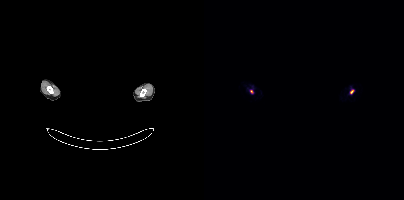
- any black rectangle over the head is a privacy mask, not anatomy
- Paired axial CT (left) and PSMA PET (right), 68Ga tracer
- acquired on Siemens Biograph mCT Flow 20
- slice position z = -457 mm
- PET matrix 200×200, 4.1 mm in-plane voxel size
Findings: Coordinates are pixels of the whole 404×200 image, on the PET (right) panel. Small PSMA-avid foci (2 to 4 PET voxels across) near (center x, center y): (351, 91) / (251, 91).